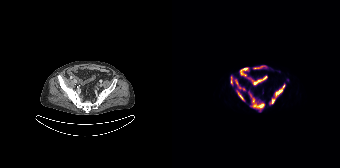
Left: CT. Right: PSMA PET, same axial level, 18F-PSMA tracer. Slice 36 of 165.
Coordinates are pixels of the whole 340×168 image, on the PET (right) panel. PSMA-avid tumor lesion bounding boxes:
| # | x0 | y0 | x1 | y1 |
|---|---|---|---|---|
| 1 | 248 | 91 | 264 | 111 |
| 2 | 269 | 84 | 285 | 104 |
| 3 | 235 | 79 | 245 | 90 |
| 4 | 236 | 90 | 244 | 101 |
| 5 | 231 | 76 | 233 | 85 |